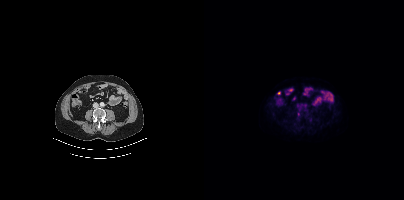
Coordinates are pixels of the whole 404×200 image, on the PET (right) panel. Small PSMA-avid focus (2 to 4 PET voxels across) near (center x, center y): (298, 114).